modality: PSMA PET/CT | tracer: [18F]PSMA-1007 | view: axial | deidentification: rectangular block over head set to black
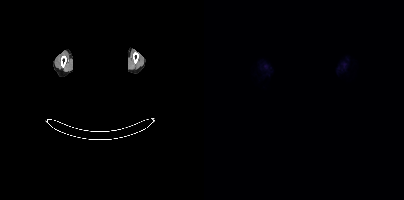
This slice has no annotated PSMA-avid lesion.